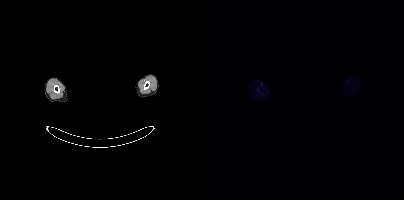
- privacy masking over the head, with the pixels inside a rectangle set to black
- Left: CT. Right: PSMA PET, same axial level, [18F]PSMA-1007 tracer
Findings: No PSMA-avid tumor lesions on this slice.